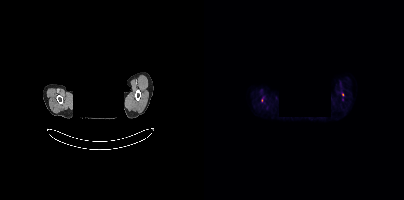
De-identified by setting a box covering the face to black before release.
Coordinates are pixels of the whole 404×200 image, on the PET (right) panel. Small PSMA-avid foci (2 to 4 PET voxels across) near (center x, center y): (342, 94); (261, 100).